- Left: CT. Right: PSMA PET, same axial level, 18F-PSMA tracer
- acquired on Siemens Biograph mCT Flow 20
- slice position z = -960 mm
- PET matrix 200×200, 4.1 mm in-plane voxel size
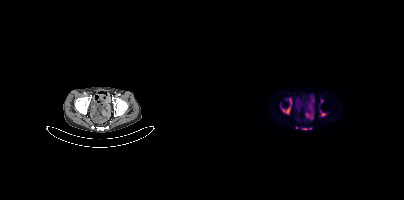
Findings: Coordinates are pixels of the whole 404×200 image, on the PET (right) panel. (showing 7 of 8 foci) PSMA-avid tumor lesion bounding boxes (x0, y0)-(x1, y1): (282, 107)-(290, 113) | (320, 110)-(325, 116) | (289, 98)-(291, 104) | (301, 128)-(307, 129). Small PSMA-avid foci (2 to 4 PET voxels across) near (center x, center y): (321, 101) | (310, 128) | (296, 127).